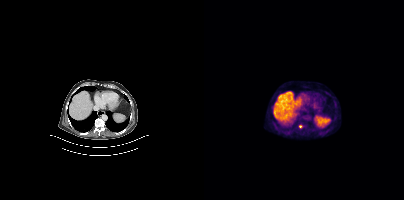
Coordinates are pixels of the whole 404×200 image, on the PET (right) panel. PSMA-avid tumor lesion bounding box (x0,y0,x1,y1): [299,124,303,128].